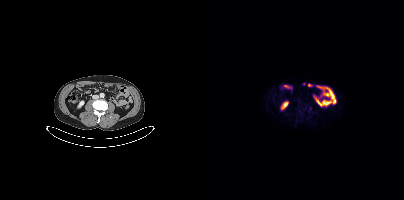
{"modality":"PSMA PET/CT","view":"axial","tracer":"18F-PSMA","image_size":[404,200],"boxes_on":"pet_panel","coord_format":"x0,y0,x1,y1","lesion_bboxes":[],"small_foci_centers":[[310,108]]}